- Two-panel axial: CT | PSMA PET, [18F]PSMA-1007 tracer
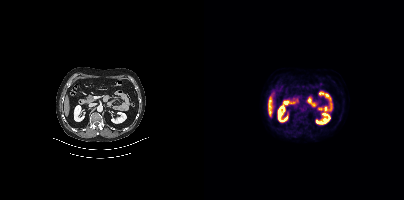
Findings: This slice has no annotated PSMA-avid lesion.